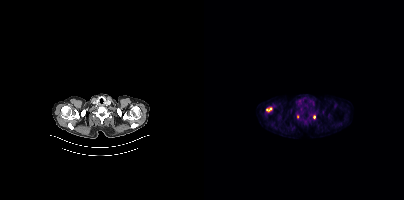
Coordinates are pixels of the whole 404×200 image, on the PET (right) panel. PSMA-avid tumor lesion bounding box (x0, y0)-(x1, y1): (266, 108)-(271, 111). Small PSMA-avid foci (2 to 4 PET voxels across) near (center x, center y): (314, 116) | (297, 116).